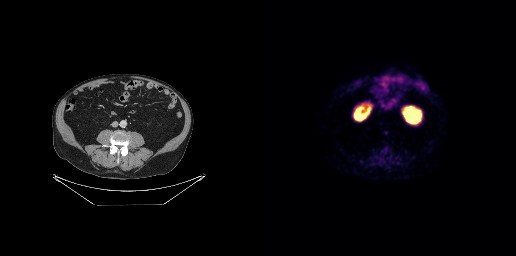
Only PSMA-avid lesion pieces thinner than 2 PET voxels on this slice (not listed). Left: CT. Right: PSMA PET, same axial level, [18F]PSMA-1007 tracer. Acquired on GE Discovery 690.